modality: PSMA PET/CT | tracer: 68Ga | view: axial | PET matrix: 200×200
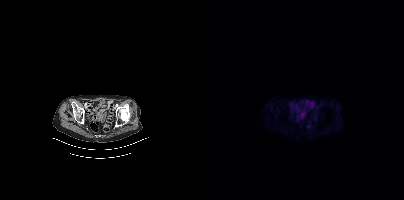
This slice has no annotated PSMA-avid lesion.